Technique: Paired axial CT (left) and PSMA PET (right), [18F]PSMA-1007 tracer.
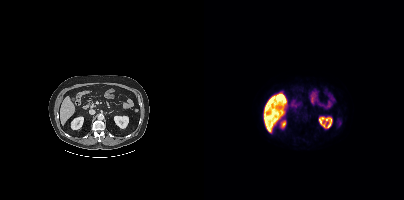
Findings: No tumor lesions annotated on this slice.